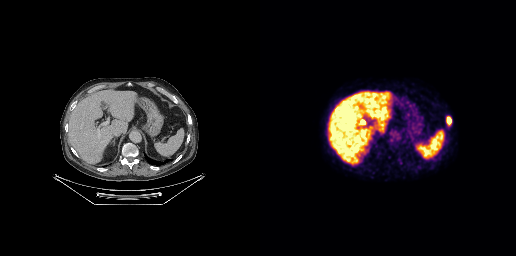
{"modality":"PSMA PET/CT","view":"axial","tracer":"18F-PSMA","image_size":[516,256],"boxes_on":"pet_panel","coord_format":"x0,y0,x1,y1","partial":true,"lesion_bboxes":[[446,116,451,125]]}